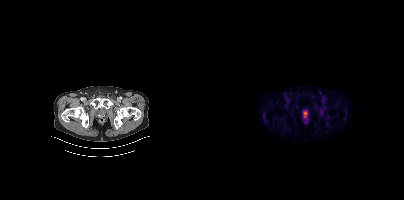
{"modality":"PSMA PET/CT","view":"axial","tracer":"[68Ga]Ga-PSMA-11","image_size":[404,200],"boxes_on":"pet_panel","coord_format":"x0,y0,x1,y1","lesion_bboxes":[],"small_foci_centers":[[305,114]]}